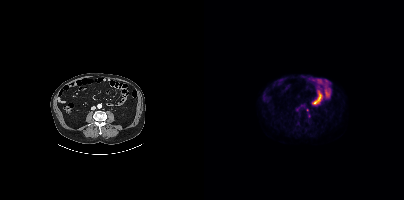
{"image_size":[404,200],"boxes_on":"pet_panel","coord_format":"x0,y0,x1,y1","partial":true,"lesion_bboxes":[],"small_foci_centers":[[307,110]],"modality":"PSMA PET/CT","view":"axial","tracer":"[18F]PSMA-1007"}